Two-panel axial: CT | PSMA PET, 18F-PSMA tracer. Slice position z = -1152 mm. PET matrix 200×200, 4.1 mm in-plane voxel size.
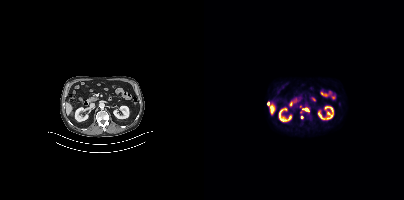
Coordinates are pixels of the whole 404×200 image, on the PET (right) panel. (showing 1 of 3 foci) Small PSMA-avid focus (2 to 4 PET voxels across) near (center x, center y): (306, 109).